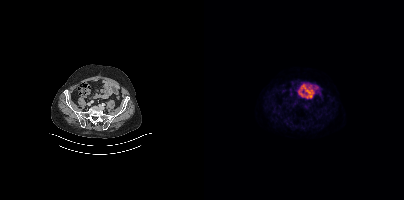
Two-panel axial: CT | PSMA PET, 18F-PSMA tracer. Acquired on Siemens Biograph mCT Flow 20. Slice position z = -724 mm. PET matrix 200×200, 4.1 mm in-plane voxel size. Negative for PSMA-avid disease on this slice.